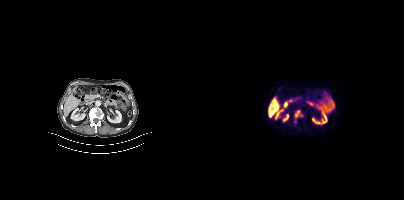
Left: CT. Right: PSMA PET, same axial level, 18F-PSMA tracer. PET matrix 200×200, 4.1 mm in-plane voxel size.
Coordinates are pixels of the whole 404×200 image, on the PET (right) panel. PSMA-avid tumor lesion bounding boxes (partial; 1 more focus not listed):
| # | x0 | y0 | x1 | y1 |
|---|---|---|---|---|
| 1 | 294 | 110 | 302 | 118 |
Small PSMA-avid focus (2 to 4 PET voxels across) near (center x, center y): (295, 121).